Two-panel axial: CT | PSMA PET, [18F]PSMA-1007 tracer. PET matrix 200×200, 4.1 mm in-plane voxel size.
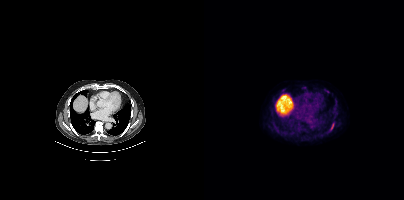
Coordinates are pixels of the whole 404×200 image, on the PET (right) panel. PSMA-avid tumor lesion bounding box (x0,y0,x1,y1): [330,123,334,130].